Technique: Left: CT. Right: PSMA PET, same axial level, 68Ga tracer. slice position z = -1132 mm. PET matrix 168×168, 4.1 mm in-plane voxel size.
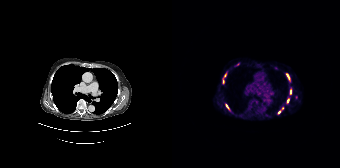
Findings: Coordinates are pixels of the whole 340×168 image, on the PET (right) panel. (showing 8 of 9 foci) PSMA-avid tumor lesion bounding boxes (x1, y1, x2, y2): x1=286 y1=74 x2=289 y2=79 / x1=287 y1=99 x2=289 y2=103 / x1=226 y1=104 x2=228 y2=108. Small PSMA-avid foci (2 to 4 PET voxels across) near (center x, center y): (290, 91) / (279, 112) / (238, 64) / (223, 81) / (282, 108).